modality: PSMA PET/CT | tracer: 18F | view: axial
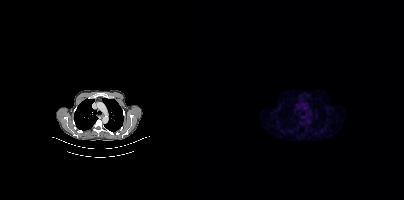
This slice has no annotated PSMA-avid lesion.